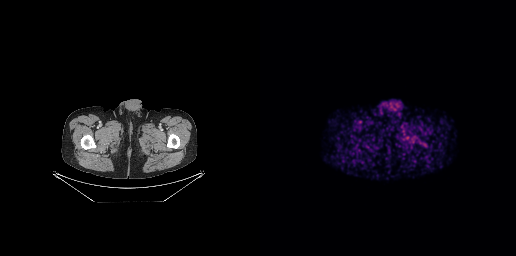
No tumor lesions annotated on this slice.
modality: PSMA PET/CT | tracer: 68Ga | view: axial